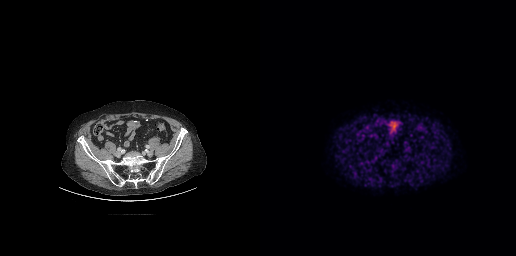
{"modality":"PSMA PET/CT","view":"axial","tracer":"18F-PSMA","image_size":[516,256],"boxes_on":"pet_panel","coord_format":"x0,y0,x1,y1","psma_avid_lesions":false}